The face region was removed for patient privacy by blanking a rectangle over the head. Paired axial CT (left) and PSMA PET (right), 68Ga-PSMA tracer. Acquired on Siemens Biograph 64-4R TruePoint. Slice 174 of 195. PET matrix 168×168, 4.1 mm in-plane voxel size.
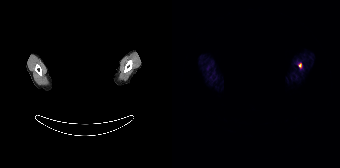
Coordinates are pixels of the whole 340×168 image, on the PET (right) panel. Small PSMA-avid focus (2 to 4 PET voxels across) near (center x, center y): (299, 64).